Left: CT. Right: PSMA PET, same axial level, 18F-PSMA tracer. Acquired on Siemens Biograph mCT Flow 20. Slice position z = 1714 mm. PET matrix 200×200, 4.1 mm in-plane voxel size.
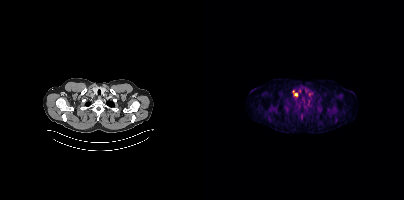
Coordinates are pixels of the whole 404×200 image, on the PET (right) panel. (showing 2 of 3 foci) Small PSMA-avid foci (2 to 4 PET voxels across) near (center x, center y): (295, 94) | (309, 93).